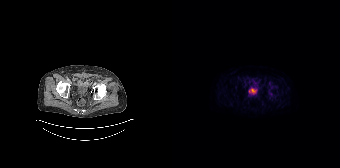
{"modality":"PSMA PET/CT","view":"axial","tracer":"18F-PSMA","image_size":[340,168],"boxes_on":"pet_panel","coord_format":"x0,y0,x1,y1","psma_avid_lesions":false}